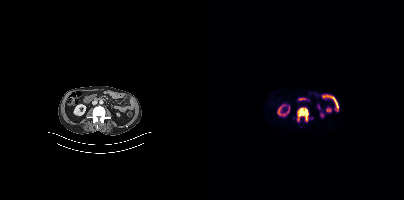
Paired axial CT (left) and PSMA PET (right), 18F-PSMA tracer. Slice position z = -624 mm. Coordinates are pixels of the whole 404×200 image, on the PET (right) panel. PSMA-avid tumor lesion bounding box (x0,y0,x1,y1): [297,108,308,121].